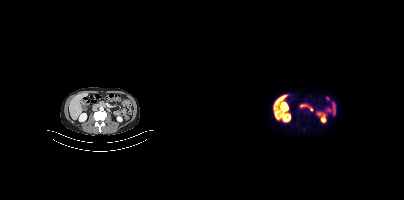
This slice has no annotated PSMA-avid lesion.